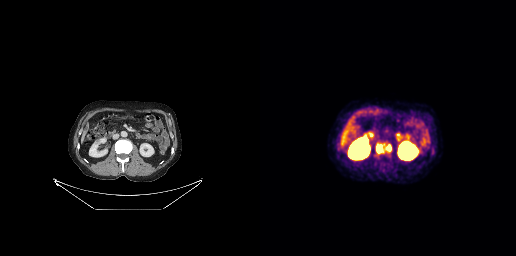
Coordinates are pixels of the whole 516×256 image, on the PET (right) panel. PSMA-avid tumor lesion bounding box (x0, y0)-(x1, y1): (376, 143)-(391, 153).